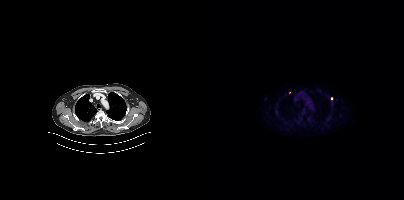
Coordinates are pixels of the whole 404×200 image, on the PET (right) panel. (showing 1 of 2 foci) Small PSMA-avid focus (2 to 4 PET voxels across) near (center x, center y): (331, 98).
modality: PSMA PET/CT | tracer: [18F]PSMA-1007 | view: axial | PET matrix: 200×200